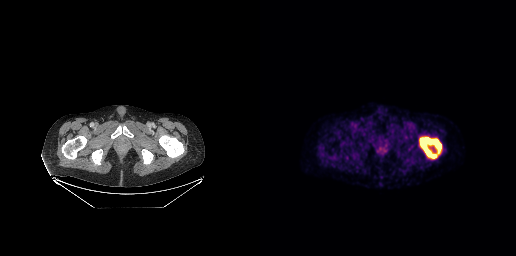
Coordinates are pixels of the whole 516×256 image, on the PET (right) panel. PSMA-avid tumor lesion bounding box (x0,y0,x1,y1): [419,137,441,158].